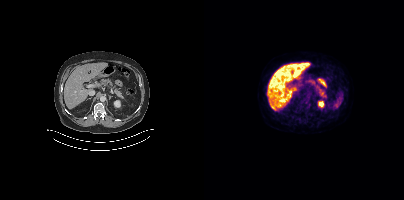
Coordinates are pixels of the whole 404×200 image, on the PET (right) panel. Small PSMA-avid focus (2 to 4 PET voxels across) near (center x, center y): (297, 111).